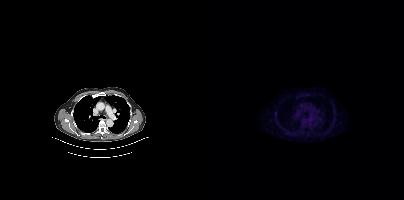
{"image_size":[404,200],"boxes_on":"pet_panel","coord_format":"x0,y0,x1,y1","psma_avid_lesions":false,"modality":"PSMA PET/CT","view":"axial","tracer":"18F-PSMA"}